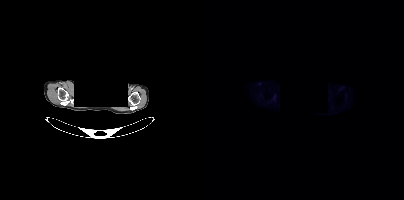
No tumor lesions annotated on this slice.
Face de-identified by blanking a block of the head.